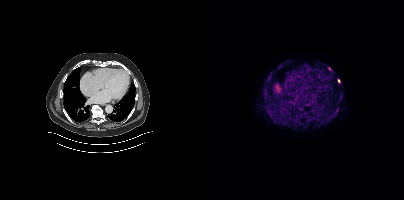
Two-panel axial: CT | PSMA PET, 18F tracer. Acquired on Siemens Biograph mCT Flow 20. PET matrix 200×200, 4.1 mm in-plane voxel size.
Coordinates are pixels of the whole 404×200 image, on the PET (right) panel. PSMA-avid tumor lesion bounding boxes (partial; 1 more focus not listed):
| # | x0 | y0 | x1 | y1 |
|---|---|---|---|---|
| 1 | 268 | 113 | 273 | 118 |
| 2 | 330 | 114 | 335 | 118 |
| 3 | 265 | 81 | 269 | 85 |
| 4 | 268 | 72 | 272 | 78 |
| 5 | 263 | 88 | 267 | 92 |
| 6 | 300 | 112 | 306 | 115 |
| 7 | 327 | 66 | 331 | 70 |
Small PSMA-avid foci (2 to 4 PET voxels across) near (center x, center y): (301, 109); (277, 122); (340, 99); (337, 108); (338, 81); (328, 120).